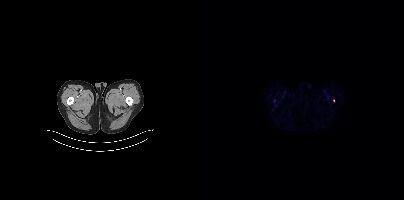
Coordinates are pixels of the whole 404×200 image, on the PET (right) panel. Small PSMA-avid focus (2 to 4 PET voxels across) near (center x, center y): (333, 100). Two-panel axial: CT | PSMA PET, 18F tracer. Slice position z = -828 mm.